modality: PSMA PET/CT | tracer: [18F]PSMA-1007 | view: axial | PET matrix: 200×200
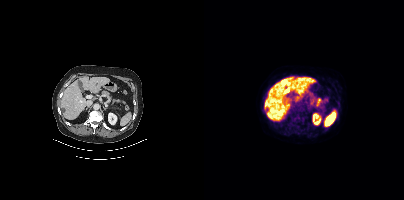
This slice has no annotated PSMA-avid lesion.